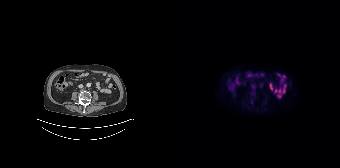
{"modality":"PSMA PET/CT","view":"axial","tracer":"[18F]PSMA-1007","image_size":[340,168],"boxes_on":"pet_panel","coord_format":"x0,y0,x1,y1","psma_avid_lesions":false}